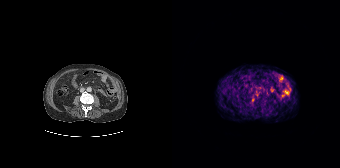
{"modality":"PSMA PET/CT","view":"axial","tracer":"68Ga-PSMA","image_size":[340,168],"boxes_on":"pet_panel","coord_format":"x0,y0,x1,y1","psma_avid_lesions":false}